Left: CT. Right: PSMA PET, same axial level, [18F]PSMA-1007 tracer. Acquired on GE Discovery 690.
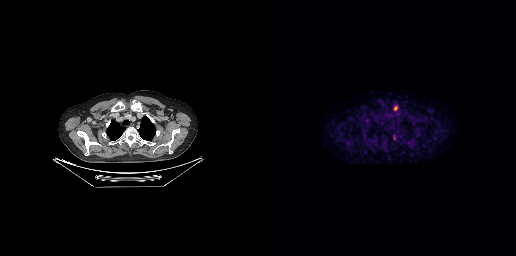
Coordinates are pixels of the whole 516×256 image, on the PET (right) panel. PSMA-avid tumor lesion bounding box (x0,y0,x1,y1): [394,106,397,110].